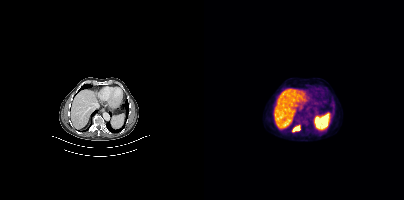
Two-panel axial: CT | PSMA PET, 18F-PSMA tracer. Slice position z = 322 mm.
Coordinates are pixels of the whole 404×200 image, on the PET (right) panel. PSMA-avid tumor lesion bounding boxes:
| # | x0 | y0 | x1 | y1 |
|---|---|---|---|---|
| 1 | 292 | 125 | 300 | 131 |